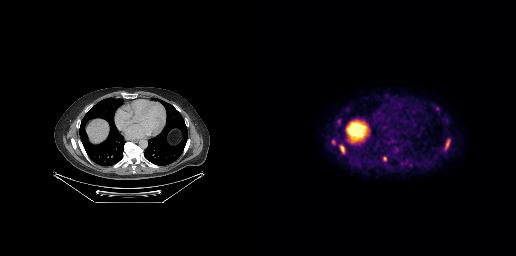
Coordinates are pixels of the whole 516×256 image, on the PET (right) panel. PSMA-avid tumor lesion bounding boxes (x1, y1, x2, y2): x1=444 y1=139 x2=450 y2=150; x1=339 y1=145 x2=345 y2=153; x1=435 y1=107 x2=439 y2=110. Small PSMA-avid foci (2 to 4 PET voxels across) near (center x, center y): (339, 121); (333, 141); (384, 158). Paired axial CT (left) and PSMA PET (right), [18F]PSMA-1007 tracer. Acquired on GE Discovery 690. PET matrix 256×256, 2.7 mm in-plane voxel size.